Paired axial CT (left) and PSMA PET (right), 18F tracer. Acquired on Siemens Biograph mCT Flow 20. Slice position z = -988 mm.
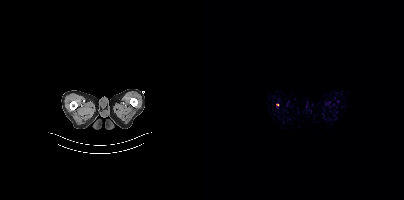
Coordinates are pixels of the whole 404×200 image, on the PET (right) panel. Small PSMA-avid focus (2 to 4 PET voxels across) near (center x, center y): (277, 104).